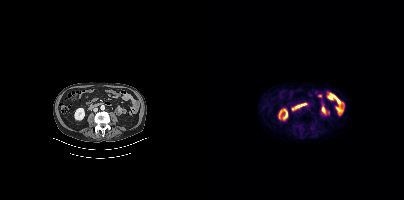
Paired axial CT (left) and PSMA PET (right), 18F-PSMA tracer. No tumor lesions annotated on this slice.